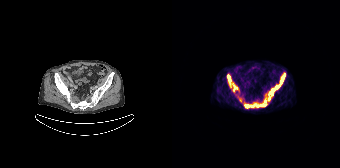
Coordinates are pixels of the whole 340×168 image, on the PET (right) panel. (showing 7 of 9 foci) PSMA-avid tumor lesion bounding boxes (x1, y1, x2, y2): x1=268 y1=85 x2=279 y2=100; x1=227 y1=74 x2=231 y2=84; x1=245 y1=104 x2=254 y2=107; x1=256 y1=103 x2=265 y2=107; x1=233 y1=85 x2=237 y2=91; x1=280 y1=77 x2=283 y2=83. Small PSMA-avid focus (2 to 4 PET voxels across) near (center x, center y): (265, 101).